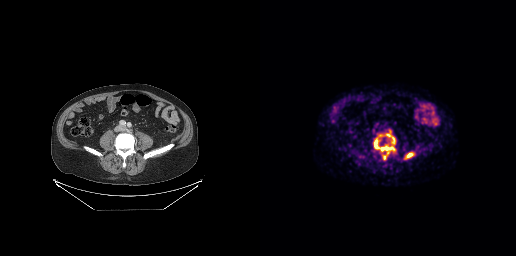
Coordinates are pixels of the whole 516×256 image, on the PET (right) panel. PSMA-avid tumor lesion bounding boxes (x0,y0,x1,y1): [374,140,395,159] [386,135,395,144] [405,152,413,158].